modality: PSMA PET/CT | tracer: 18F-PSMA | view: axial | PET matrix: 256×256
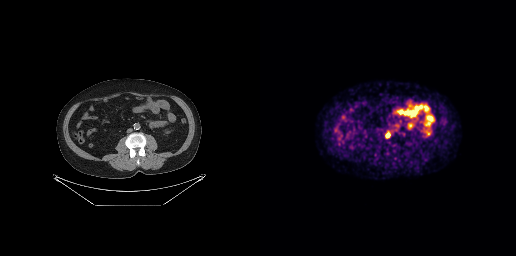
Coordinates are pixels of the whole 516×256 image, on the PET (right) panel. PSMA-avid tumor lesion bounding box (x0,y0,x1,y1): [386,133,389,137].